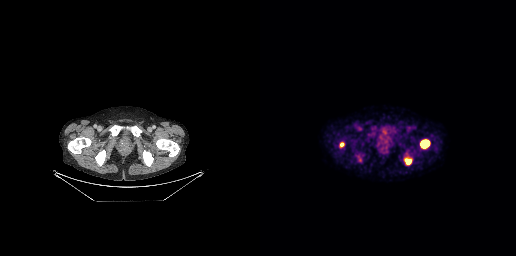
Findings: Coordinates are pixels of the whole 516×256 image, on the PET (right) panel. PSMA-avid tumor lesion bounding boxes (x0, y0)-(x1, y1): (420, 139)-(430, 148); (404, 158)-(411, 164); (340, 142)-(344, 146).
- Two-panel axial: CT | PSMA PET, 18F-PSMA tracer
- PET matrix 256×256, 2.7 mm in-plane voxel size